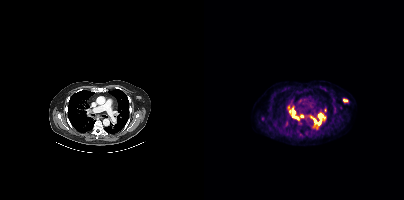
Technique: Two-panel axial: CT | PSMA PET, [18F]PSMA-1007 tracer. acquired on Siemens Biograph mCT Flow 20. slice 325 of 448. PET matrix 200×200, 4.1 mm in-plane voxel size.
Findings: Coordinates are pixels of the whole 404×200 image, on the PET (right) panel. (showing 6 of 8 foci) PSMA-avid tumor lesion bounding boxes (x0, y0)-(x1, y1): (287, 105)-(299, 119); (318, 113)-(325, 125); (309, 115)-(316, 122); (343, 99)-(347, 102). Small PSMA-avid foci (2 to 4 PET voxels across) near (center x, center y): (302, 115); (314, 124).